- Left: CT. Right: PSMA PET, same axial level, 18F-PSMA tracer
- acquired on GE Discovery 690
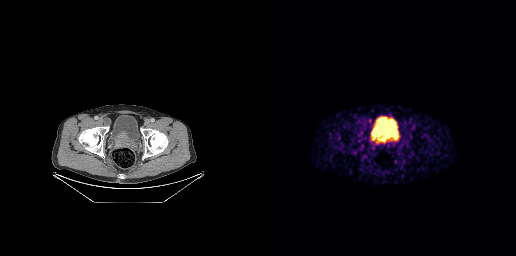
Findings: Coordinates are pixels of the whole 516×256 image, on the PET (right) panel. PSMA-avid tumor lesion bounding boxes (x1, y1, x2, y2): x1=372 y1=133 x2=387 y2=142; x1=389 y1=134 x2=397 y2=140.